Technique: Two-panel axial: CT | PSMA PET, 18F tracer. slice 54 of 395.
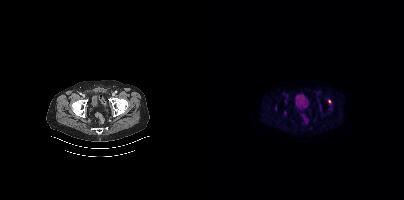
Findings: Coordinates are pixels of the whole 404×200 image, on the PET (right) panel. (showing 1 of 3 foci) Small PSMA-avid focus (2 to 4 PET voxels across) near (center x, center y): (329, 101).